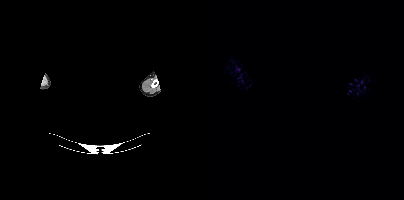
No tumor lesions annotated on this slice. Head region blanked for anonymization (face removed). Left: CT. Right: PSMA PET, same axial level, [18F]PSMA-1007 tracer. Acquired on Siemens Biograph mCT Flow 20. PET matrix 200×200, 4.1 mm in-plane voxel size.